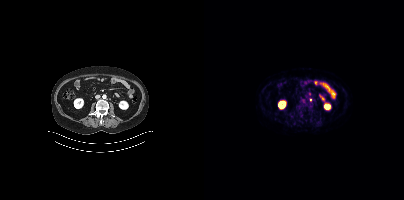
Left: CT. Right: PSMA PET, same axial level, 18F-PSMA tracer. Slice position z = -132 mm. PET matrix 200×200, 4.1 mm in-plane voxel size. Coordinates are pixels of the whole 404×200 image, on the PET (right) panel. Small PSMA-avid focus (2 to 4 PET voxels across) near (center x, center y): (310, 99).